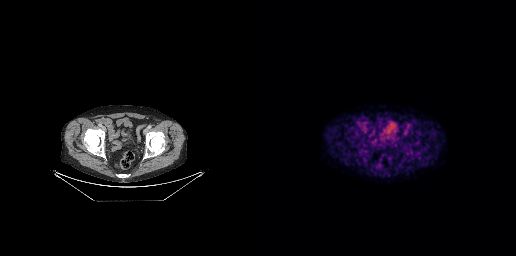
Findings: No PSMA-avid tumor lesions on this slice.
Technique: Two-panel axial: CT | PSMA PET, [18F]PSMA-1007 tracer. slice 85 of 299. PET matrix 256×256, 2.7 mm in-plane voxel size.